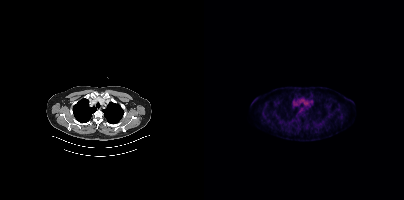
{"modality":"PSMA PET/CT","view":"axial","tracer":"[18F]PSMA-1007","image_size":[404,200],"boxes_on":"pet_panel","coord_format":"x0,y0,x1,y1","psma_avid_lesions":false}